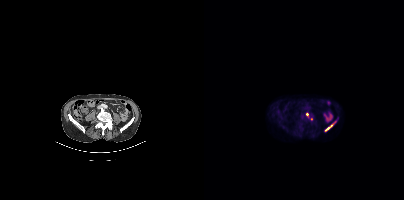
Coordinates are pixels of the whole 404×200 image, on the PET (right) panel. PSMA-avid tumor lesion bounding box (x0, y0)-(x1, y1): (327, 125)-(332, 129). Small PSMA-avid focus (2 to 4 PET voxels across) near (center x, center y): (306, 114).